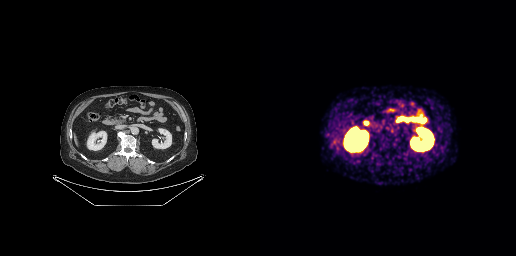
modality: PSMA PET/CT | tracer: [68Ga]Ga-PSMA-11 | view: axial
No tumor lesions annotated on this slice.